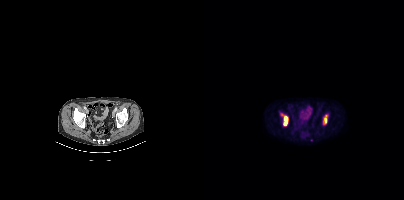
{"modality":"PSMA PET/CT","view":"axial","tracer":"18F","image_size":[404,200],"boxes_on":"pet_panel","coord_format":"x0,y0,x1,y1","lesion_bboxes":[[284,117,287,125],[324,118,326,122]]}